Left: CT. Right: PSMA PET, same axial level, 18F-PSMA tracer. Acquired on Siemens Biograph mCT Flow 20. PET matrix 200×200, 4.1 mm in-plane voxel size.
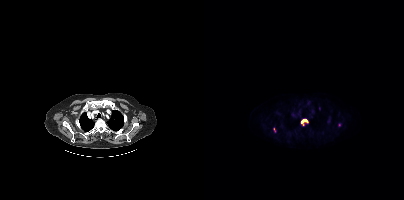
Coordinates are pixels of the whole 404×200 image, on the PET (right) panel. PSMA-avid tumor lesion bounding boxes (partial; 1 more focus not listed):
| # | x0 | y0 | x1 | y1 |
|---|---|---|---|---|
| 1 | 301 | 119 | 308 | 125 |